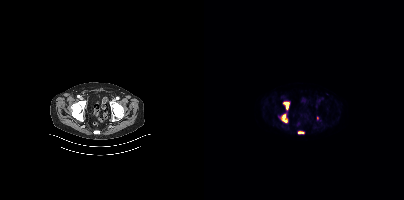
Paired axial CT (left) and PSMA PET (right), [18F]PSMA-1007 tracer. Slice 86 of 423. PET matrix 200×200, 4.1 mm in-plane voxel size.
Coordinates are pixels of the whole 404×200 image, on the PET (right) panel. PSMA-avid tumor lesion bounding boxes:
| # | x0 | y0 | x1 | y1 |
|---|---|---|---|---|
| 1 | 282 | 114 | 287 | 122 |
| 2 | 283 | 102 | 289 | 109 |
| 3 | 298 | 131 | 303 | 133 |